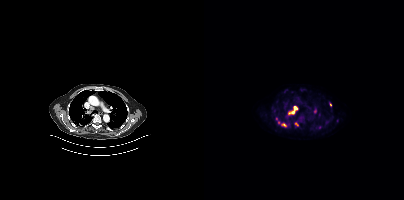
Findings: Coordinates are pixels of the whole 404×200 image, on the PET (right) panel. (showing 8 of 9 foci) PSMA-avid tumor lesion bounding boxes (x1, y1, x2, y2): x1=289 y1=106 x2=297 y2=113 / x1=281 y1=123 x2=286 y2=126. Small PSMA-avid foci (2 to 4 PET voxels across) near (center x, center y): (315, 112) / (330, 104) / (296, 122) / (319, 127) / (276, 118) / (278, 122).
Technique: Two-panel axial: CT | PSMA PET, [18F]PSMA-1007 tracer. slice position z = -452 mm.